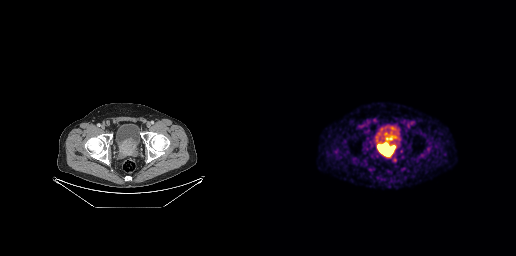
{"modality":"PSMA PET/CT","view":"axial","tracer":"68Ga-PSMA","image_size":[516,256],"boxes_on":"pet_panel","coord_format":"x0,y0,x1,y1","lesion_bboxes":[[377,143,395,156],[388,137,392,141]]}